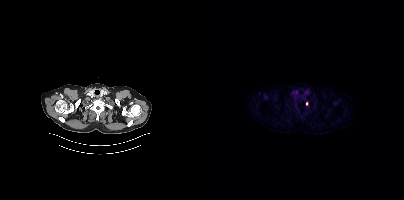
Technique: Left: CT. Right: PSMA PET, same axial level, [18F]PSMA-1007 tracer.
Findings: Coordinates are pixels of the whole 404×200 image, on the PET (right) panel. Small PSMA-avid focus (2 to 4 PET voxels across) near (center x, center y): (306, 103).